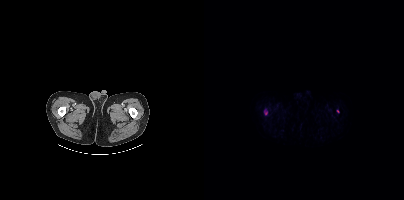
Coordinates are pixels of the whole 404×200 image, on the PET (right) panel. PSMA-avid tumor lesion bounding box (x0, y0)-(x1, y1): (264, 109)-(267, 115). Small PSMA-avid focus (2 to 4 PET voxels across) near (center x, center y): (337, 111). Two-panel axial: CT | PSMA PET, 18F tracer.